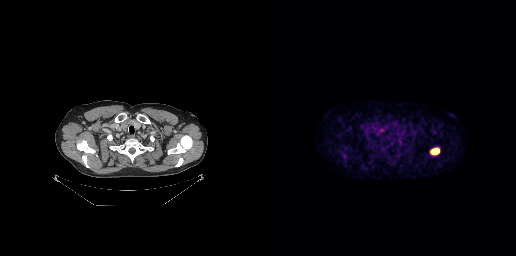
modality: PSMA PET/CT | tracer: [18F]PSMA-1007 | view: axial | PET matrix: 256×256
Coordinates are pixels of the whole 516×256 image, on the PET (right) panel. PSMA-avid tumor lesion bounding box (x0, y0)-(x1, y1): (430, 147)-(439, 154).